Technique: Paired axial CT (left) and PSMA PET (right), 18F-PSMA tracer. slice 3 of 263.
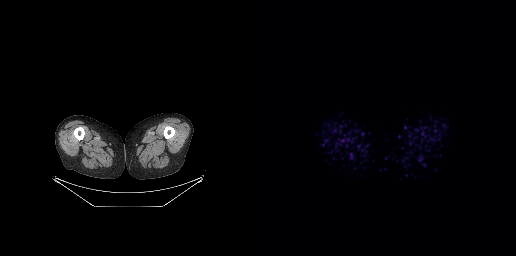
Findings: This slice has no annotated PSMA-avid lesion.